modality: PSMA PET/CT | tracer: 18F | view: axial | PET matrix: 200×200
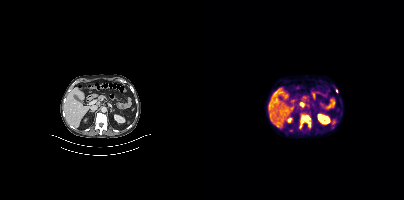
Coordinates are pixels of the whole 404×200 image, on the PET (right) panel. PSMA-avid tumor lesion bounding box (x0,y0,x1,y1): [299,113,311,129]. Small PSMA-avid focus (2 to 4 PET voxels across) near (center x, center y): (336, 90).